Left: CT. Right: PSMA PET, same axial level, 18F tracer. Slice 183 of 429. PET matrix 200×200, 4.1 mm in-plane voxel size.
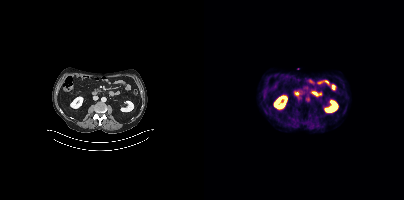
No tumor lesions annotated on this slice.